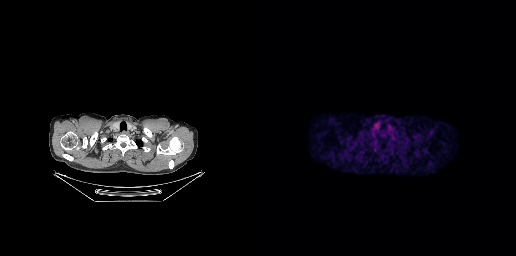
Two-panel axial: CT | PSMA PET, [18F]PSMA-1007 tracer. Acquired on GE Discovery 690. Negative for PSMA-avid disease on this slice.